Technique: Two-panel axial: CT | PSMA PET, [18F]PSMA-1007 tracer. slice position z = -1242 mm.
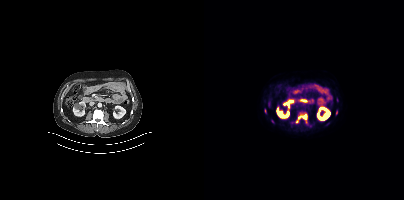
Findings: Coordinates are pixels of the whole 404×200 image, on the PET (right) panel. (showing 2 of 3 foci) PSMA-avid tumor lesion bounding box (x1, y1, x2, y2): x1=298 y1=114 x2=307 y2=119. Small PSMA-avid focus (2 to 4 PET voxels across) near (center x, center y): (296, 121).